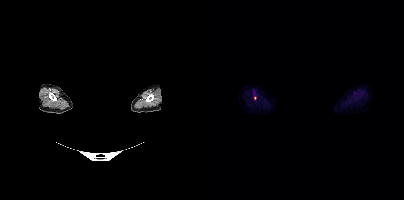
Findings: Coordinates are pixels of the whole 404×200 image, on the PET (right) panel. Small PSMA-avid focus (2 to 4 PET voxels across) near (center x, center y): (254, 98).
Technique: Left: CT. Right: PSMA PET, same axial level, [18F]PSMA-1007 tracer. acquired on Siemens Biograph mCT Flow 20. slice position z = 232 mm. PET matrix 200×200, 4.1 mm in-plane voxel size.
Note: A rectangular block over the head has been blanked out for de-identification.